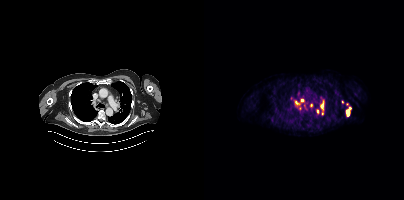
Coordinates are pixels of the whole 404×200 image, on the PET (right) panel. (showing 6 of 13 foci) PSMA-avid tumor lesion bounding boxes (x1, y1, x2, y2): x1=346 y1=107 x2=350 y2=115 / x1=296 y1=102 x2=300 y2=104. Small PSMA-avid foci (2 to 4 PET voxels across) near (center x, center y): (311, 105) / (322, 105) / (298, 93) / (317, 110).
modality: PSMA PET/CT | tracer: 68Ga-PSMA | view: axial